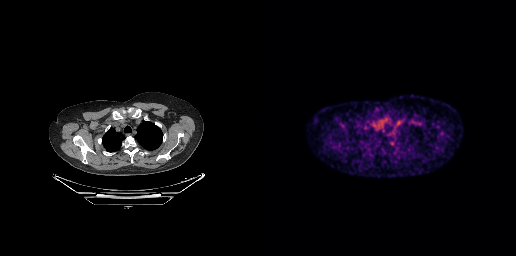
{"image_size":[516,256],"boxes_on":"pet_panel","coord_format":"x0,y0,x1,y1","psma_avid_lesions":false,"modality":"PSMA PET/CT","view":"axial","tracer":"18F-PSMA"}